- Left: CT. Right: PSMA PET, same axial level, 18F tracer
- acquired on GE Discovery 690
- slice position z = -359 mm
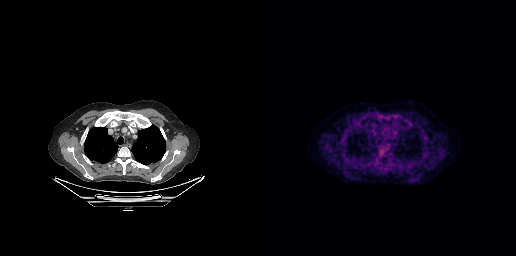
Findings: No tumor lesions annotated on this slice.